Technique: Left: CT. Right: PSMA PET, same axial level, 18F-PSMA tracer. slice position z = -1317 mm.
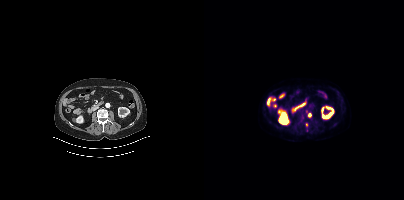
Findings: Coordinates are pixels of the whole 404×200 image, on the PET (right) panel. Small PSMA-avid foci (2 to 4 PET voxels across) near (center x, center y): (309, 114) (306, 124).